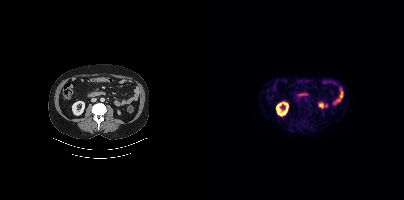
Technique: Left: CT. Right: PSMA PET, same axial level, 18F tracer. acquired on Siemens Biograph mCT Flow 20. PET matrix 200×200, 4.1 mm in-plane voxel size.
Findings: Coordinates are pixels of the whole 404×200 image, on the PET (right) panel. (showing 2 of 5 foci) Small PSMA-avid foci (2 to 4 PET voxels across) near (center x, center y): (301, 123); (305, 115).